Paired axial CT (left) and PSMA PET (right), [18F]PSMA-1007 tracer. PET matrix 200×200, 4.1 mm in-plane voxel size.
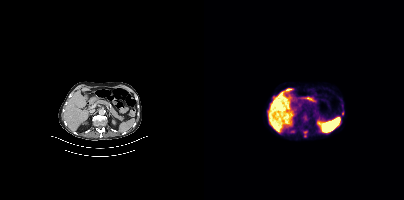
Only PSMA-avid lesion pieces thinner than 2 PET voxels on this slice (not listed).